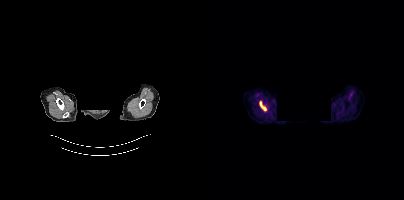
Coordinates are pixels of the whole 404×200 image, on the PET (right) panel. PSMA-avid tumor lesion bounding box (x0,y0,x1,y1): [260,102,266,110].
An anonymization step blacked out a rectangle over the head in this scan.